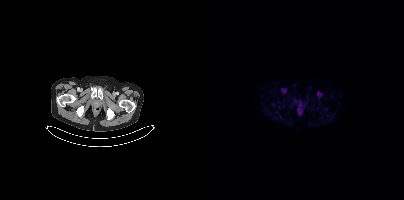
{"modality":"PSMA PET/CT","view":"axial","tracer":"18F-PSMA","image_size":[404,200],"boxes_on":"pet_panel","coord_format":"x0,y0,x1,y1","psma_avid_lesions":false}